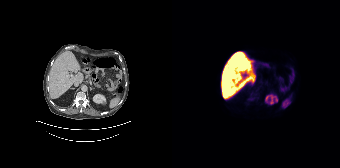
- Paired axial CT (left) and PSMA PET (right), 18F-PSMA tracer
- acquired on Siemens Biograph 64-4R TruePoint
- slice 93 of 165
Findings: This slice has no annotated PSMA-avid lesion.